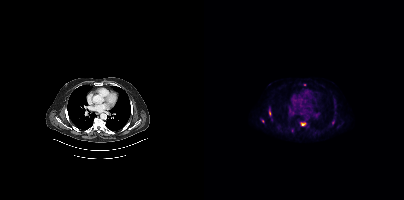
Coordinates are pixels of the whole 404×200 image, on the PET (right) panel. PSMA-avid tumor lesion bounding boxes (x1, y1, x2, y2): x1=301 y1=122 x2=305 y2=125 / x1=269 y1=109 x2=271 y2=115 / x1=332 y1=119 x2=334 y2=124 / x1=291 y1=128 x2=293 y2=132. Small PSMA-avid foci (2 to 4 PET voxels across) near (center x, center y): (304, 84) / (262, 120). Paired axial CT (left) and PSMA PET (right), 18F tracer. Acquired on Siemens Biograph mCT Flow 20. PET matrix 200×200, 4.1 mm in-plane voxel size.